Paired axial CT (left) and PSMA PET (right), 18F tracer.
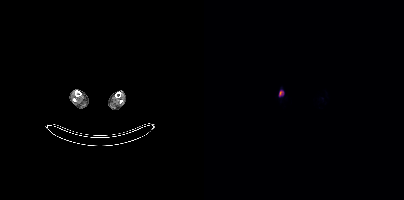
Coordinates are pixels of the whole 404×200 image, on the PET (right) panel. PSMA-avid tumor lesion bounding box (x0,y0,x1,y1): [279,91,283,95].